modality: PSMA PET/CT | tracer: 68Ga | view: axial
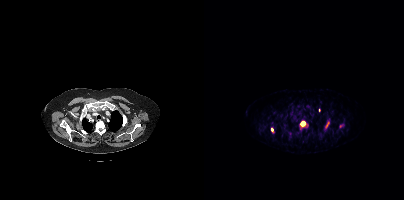
Coordinates are pixels of the whole 404×200 image, on the PET (right) panel. (showing 5 of 6 foci) PSMA-avid tumor lesion bounding boxes (x1, y1, x2, y2): x1=299 y1=121 x2=308 y2=130 | x1=325 y1=121 x2=329 y2=129 | x1=271 y1=128 x2=273 y2=132 | x1=339 y1=124 x2=343 y2=127. Small PSMA-avid focus (2 to 4 PET voxels across) near (center x, center y): (319, 109).